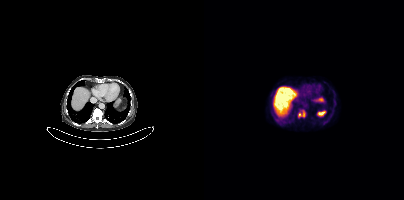
- Two-panel axial: CT | PSMA PET, [18F]PSMA-1007 tracer
Findings: Coordinates are pixels of the whole 404×200 image, on the PET (right) panel. PSMA-avid tumor lesion bounding box (x1, y1, x2, y2): x1=298 y1=110 x2=305 y2=117.